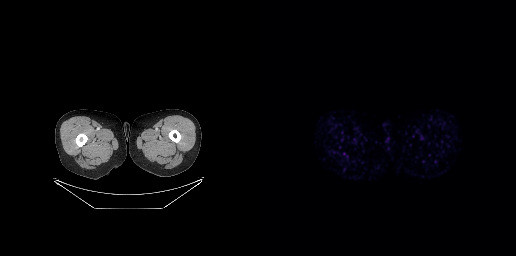
{"modality":"PSMA PET/CT","view":"axial","tracer":"68Ga","image_size":[516,256],"boxes_on":"pet_panel","coord_format":"x0,y0,x1,y1","psma_avid_lesions":false}